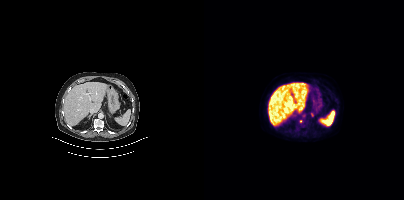
Coordinates are pixels of the whole 404×200 image, on the PET (right) panel. Small PSMA-avid focus (2 to 4 PET voxels across) near (center x, center y): (300, 121). Two-panel axial: CT | PSMA PET, 18F-PSMA tracer. Acquired on Siemens Biograph mCT Flow 20.